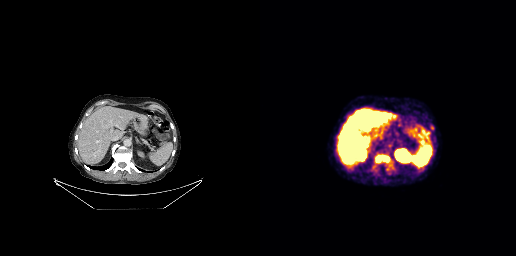
Coordinates are pixels of the whole 516×256 image, on the PET (right) panel. (showing 2 of 3 foci) PSMA-avid tumor lesion bounding box (x0,y0,x1,y1): [375,155,390,163]. Small PSMA-avid focus (2 to 4 PET voxels across) near (center x, center y): (433, 126).